Left: CT. Right: PSMA PET, same axial level, 18F-PSMA tracer.
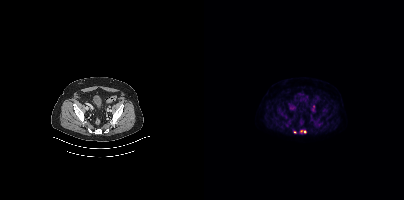
Coordinates are pixels of the whole 404×200 image, on the PET (right) panel. PSMA-avid tumor lesion bounding box (x0,y0,x1,y1): [300,130,306,133]. Small PSMA-avid focus (2 to 4 PET voxels across) near (center x, center y): (295, 132).